Technique: Paired axial CT (left) and PSMA PET (right), 18F-PSMA tracer. acquired on Siemens Biograph 64-4R TruePoint. PET matrix 168×168, 4.1 mm in-plane voxel size.
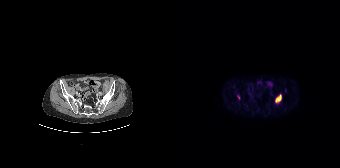
Findings: Coordinates are pixels of the whole 340×168 image, on the PET (right) panel. PSMA-avid tumor lesion bounding box (x0, y0)-(x1, y1): (275, 94)-(281, 103). Small PSMA-avid focus (2 to 4 PET voxels across) near (center x, center y): (238, 97).